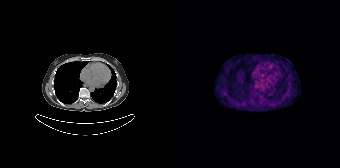
Left: CT. Right: PSMA PET, same axial level, [68Ga]Ga-PSMA-11 tracer. Acquired on Siemens Biograph 64-4R TruePoint. No PSMA-avid tumor lesions on this slice.